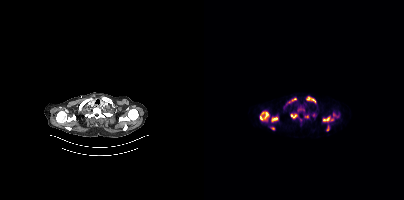
{"modality":"PSMA PET/CT","view":"axial","tracer":"68Ga","image_size":[404,200],"boxes_on":"pet_panel","coord_format":"x0,y0,x1,y1","partial":true,"lesion_bboxes":[[260,112,268,120],[323,117,333,121],[306,96,315,102],[288,98,296,103],[271,117,277,121],[291,114,297,117],[333,114,338,117],[327,125,329,130],[270,127,274,129]],"small_foci_centers":[[306,116],[314,114],[299,109],[334,112]]}